Paired axial CT (left) and PSMA PET (right), 18F-PSMA tracer. Slice position z = -806 mm. PET matrix 200×200, 4.1 mm in-plane voxel size.
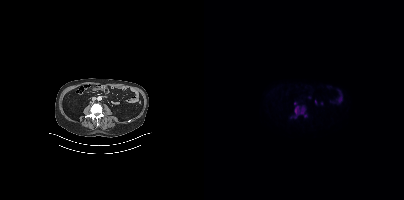
Coordinates are pixels of the whole 404×200 image, on the PET (right) panel. PSMA-avid tumor lesion bounding boxes (partial; 1 more focus not listed):
| # | x0 | y0 | x1 | y1 |
|---|---|---|---|---|
| 1 | 297 | 106 | 307 | 117 |